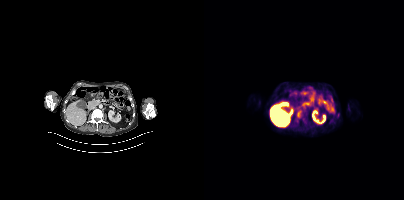
modality: PSMA PET/CT | tracer: [18F]PSMA-1007 | view: axial
Coordinates are pixels of the whole 404×200 image, on the PET (right) panel. PSMA-avid tumor lesion bounding box (x1, y1, x2, y2): x1=297 y1=111 x2=301 y2=117.